Paired axial CT (left) and PSMA PET (right), 68Ga tracer. Slice position z = -1168 mm.
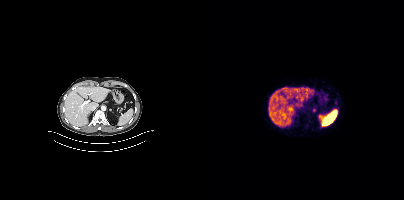
Only PSMA-avid lesion pieces thinner than 2 PET voxels on this slice (not listed).